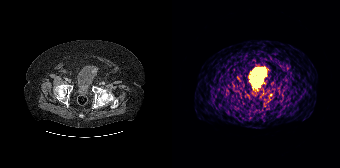
- Paired axial CT (left) and PSMA PET (right), 68Ga-PSMA tracer
- PET matrix 168×168, 4.1 mm in-plane voxel size
Findings: Coordinates are pixels of the whole 340×168 image, on the PET (right) panel. (showing 1 of 2 foci) PSMA-avid tumor lesion bounding box (x0, y0)-(x1, y1): (252, 85)-(259, 94).